Technique: Paired axial CT (left) and PSMA PET (right), 68Ga tracer. acquired on Siemens Biograph mCT Flow 20. slice position z = -639 mm.
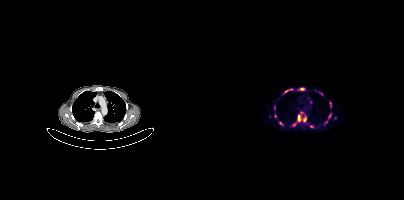
Findings: Coordinates are pixels of the whole 404×200 image, on the PET (right) panel. (showing 11 of 16 foci) PSMA-avid tumor lesion bounding boxes (x1, y1, x2, y2): x1=283 y1=88 x2=292 y2=94 | x1=325 y1=113 x2=331 y2=123 | x1=298 y1=115 x2=300 y2=121 | x1=300 y1=88 x2=304 y2=90 | x1=319 y1=92 x2=323 y2=95. Small PSMA-avid foci (2 to 4 PET voxels across) near (center x, center y): (274, 107) | (305, 119) | (281, 123) | (301, 112) | (275, 115) | (310, 101).